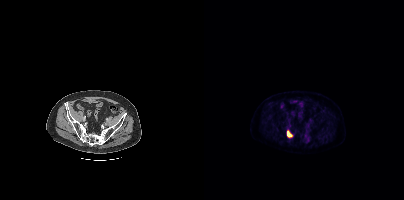
Findings: Coordinates are pixels of the whole 404×200 image, on the PET (right) panel. PSMA-avid tumor lesion bounding box (x0, y0)-(x1, y1): (287, 132)-(291, 136).
Technique: Paired axial CT (left) and PSMA PET (right), [18F]PSMA-1007 tracer.